Technique: Paired axial CT (left) and PSMA PET (right), [18F]PSMA-1007 tracer. acquired on Siemens Biograph mCT Flow 20. slice 108 of 387. PET matrix 200×200, 4.1 mm in-plane voxel size.
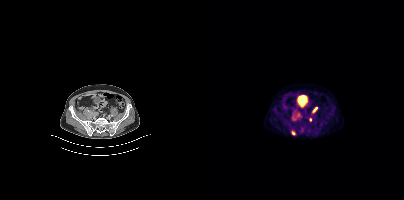
Findings: Coordinates are pixels of the whole 404×200 image, on the PET (right) panel. (showing 2 of 3 foci) PSMA-avid tumor lesion bounding box (x0,y0,x1,y1): [291,130,296,135]. Small PSMA-avid focus (2 to 4 PET voxels across) near (center x, center y): (292, 116).